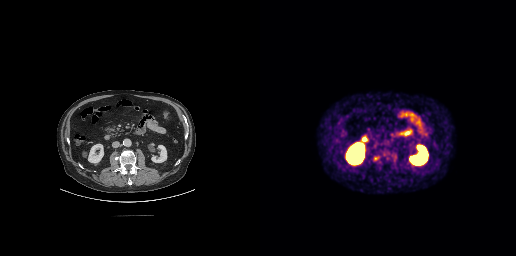
Coordinates are pixels of the whole 516×256 image, on the PET (right) panel. PSMA-avid tumor lesion bounding box (x0, y0)-(x1, y1): (373, 156)-(379, 160).